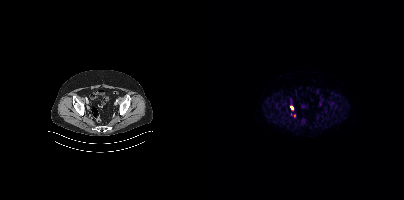
{"image_size":[404,200],"boxes_on":"pet_panel","coord_format":"x0,y0,x1,y1","lesion_bboxes":[[290,106,293,110]],"small_foci_centers":[[294,115]],"modality":"PSMA PET/CT","view":"axial","tracer":"18F-PSMA"}